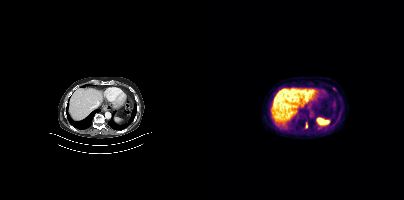
Technique: Paired axial CT (left) and PSMA PET (right), [18F]PSMA-1007 tracer. slice position z = -1138 mm.
Findings: Only PSMA-avid lesion pieces thinner than 2 PET voxels on this slice (not listed).